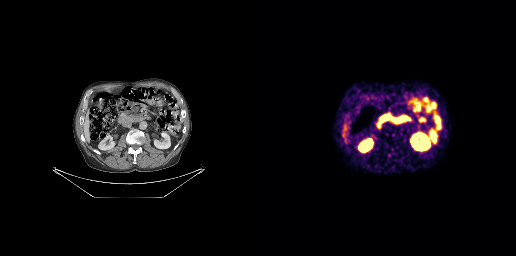
{"modality":"PSMA PET/CT","view":"axial","tracer":"[68Ga]Ga-PSMA-11","image_size":[516,256],"boxes_on":"pet_panel","coord_format":"x0,y0,x1,y1","psma_avid_lesions":false}